Paired axial CT (left) and PSMA PET (right), 18F tracer. Acquired on Siemens Biograph mCT Flow 20.
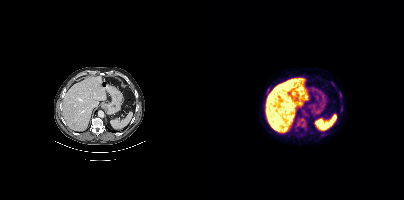
Coordinates are pixels of the whole 404×200 image, on the PET (right) panel. PSMA-avid tumor lesion bounding boxes (x1, y1, x2, y2): x1=339 y1=91 x2=341 y2=95 / x1=340 y1=108 x2=342 y2=112. Small PSMA-avid focus (2 to 4 PET voxels across) near (center x, center y): (333, 84).